modality: PSMA PET/CT | tracer: 18F-PSMA | view: axial
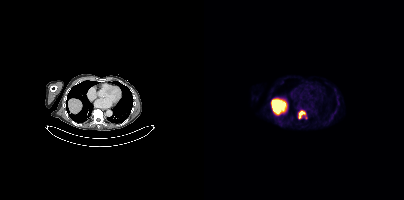
Coordinates are pixels of the whole 404×200 image, on the PET (right) panel. PSMA-avid tumor lesion bounding box (x0,y0,x1,y1): [298,110,306,119].